Two-panel axial: CT | PSMA PET, 18F-PSMA tracer. Acquired on Siemens Biograph mCT Flow 20. Slice position z = -1681 mm. PET matrix 200×200, 4.1 mm in-plane voxel size.
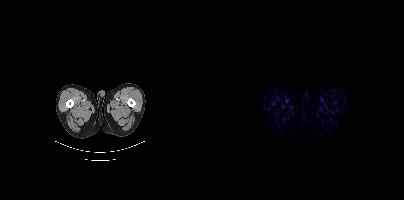
No PSMA-avid tumor lesions on this slice.